Technique: Paired axial CT (left) and PSMA PET (right), [18F]PSMA-1007 tracer. acquired on Siemens Biograph mCT Flow 20. slice 121 of 403.
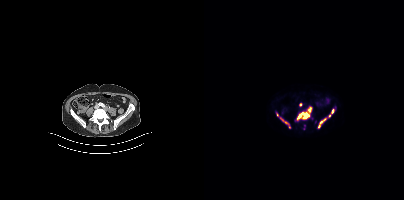
Findings: Coordinates are pixels of the whole 404×200 image, on the PET (right) panel. (showing 8 of 9 foci) PSMA-avid tumor lesion bounding boxes (x0, y0)-(x1, y1): (297, 111)-(309, 119); (318, 118)-(326, 127); (329, 109)-(333, 117); (308, 107)-(311, 112). Small PSMA-avid foci (2 to 4 PET voxels across) near (center x, center y): (281, 119); (286, 123); (300, 104); (277, 114).